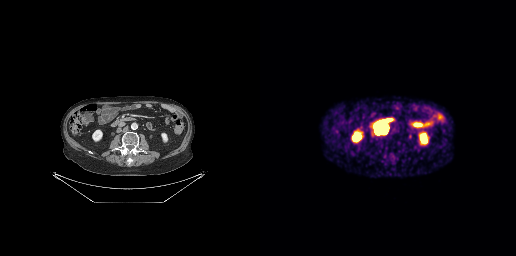
Findings: Coordinates are pixels of the whole 516×256 image, on the PET (right) panel. PSMA-avid tumor lesion bounding box (x0, y0)-(x1, y1): (377, 127)-(386, 132).
Technique: Left: CT. Right: PSMA PET, same axial level, 68Ga-PSMA tracer. acquired on GE Discovery 690. slice position z = -608 mm.